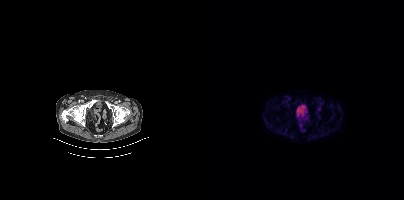
{"image_size":[404,200],"boxes_on":"pet_panel","coord_format":"x0,y0,x1,y1","lesion_bboxes":[],"small_foci_centers":[[287,97]],"modality":"PSMA PET/CT","view":"axial","tracer":"[18F]PSMA-1007"}